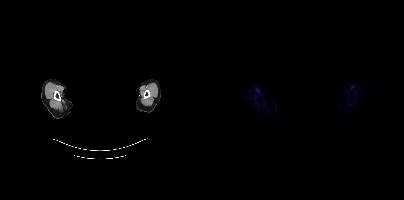
deidentification: facial region redacted | modality: PSMA PET/CT | tracer: 18F-PSMA | view: axial
No PSMA-avid tumor lesions on this slice.